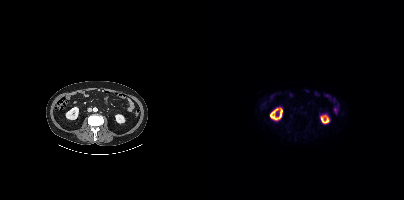
Findings: No tumor lesions annotated on this slice.
- Two-panel axial: CT | PSMA PET, 18F-PSMA tracer
- acquired on Siemens Biograph mCT Flow 20
- slice position z = -810 mm
- PET matrix 200×200, 4.1 mm in-plane voxel size